modality: PSMA PET/CT | tracer: 18F-PSMA | view: axial
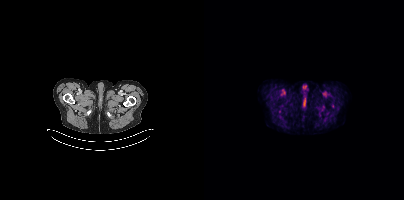
No PSMA-avid tumor lesions on this slice.